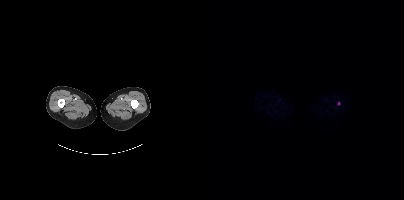
Findings: Coordinates are pixels of the whole 404×200 image, on the PET (right) panel. Small PSMA-avid focus (2 to 4 PET voxels across) near (center x, center y): (338, 103).
Technique: Left: CT. Right: PSMA PET, same axial level, [18F]PSMA-1007 tracer. acquired on Siemens Biograph mCT Flow 20.